modality: PSMA PET/CT | tracer: [18F]PSMA-1007 | view: axial
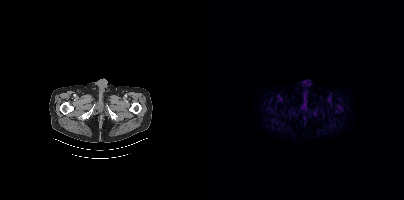
No PSMA-avid tumor lesions on this slice.